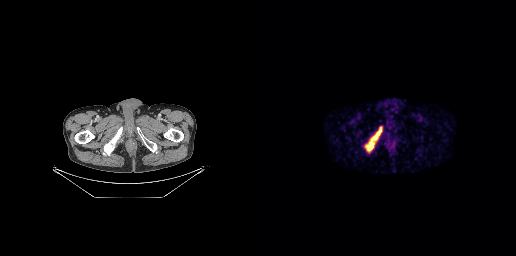
Coordinates are pixels of the whole 516×256 image, on the PET (right) panel. PSMA-avid tumor lesion bounding boxes:
| # | x0 | y0 | x1 | y1 |
|---|---|---|---|---|
| 1 | 365 | 127 | 382 | 152 |
Left: CT. Right: PSMA PET, same axial level, 68Ga tracer.